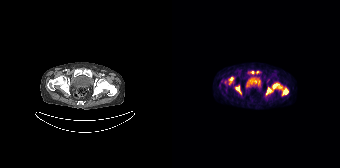
Left: CT. Right: PSMA PET, same axial level, 68Ga-PSMA tracer. Acquired on Siemens Biograph 64-4R TruePoint. Slice position z = -1204 mm. PET matrix 168×168, 4.1 mm in-plane voxel size. Coordinates are pixels of the whole 340×168 image, on the PET (right) panel. PSMA-avid tumor lesion bounding boxes (x1, y1, x2, y2): x1=266 y1=83 x2=288 y2=95 | x1=235 y1=85 x2=241 y2=94 | x1=229 y1=77 x2=233 y2=84 | x1=249 y1=71 x2=254 y2=74. Small PSMA-avid focus (2 to 4 PET voxels across) near (center x, center y): (257, 72).